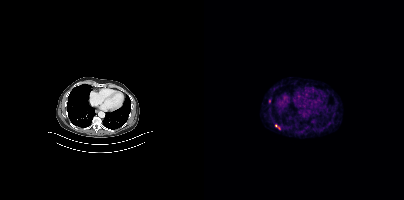
- Left: CT. Right: PSMA PET, same axial level, [68Ga]Ga-PSMA-11 tracer
- PET matrix 200×200, 4.1 mm in-plane voxel size
Findings: Coordinates are pixels of the whole 404×200 image, on the PET (right) panel. (showing 2 of 3 foci) Small PSMA-avid foci (2 to 4 PET voxels across) near (center x, center y): (269, 101) | (276, 125).